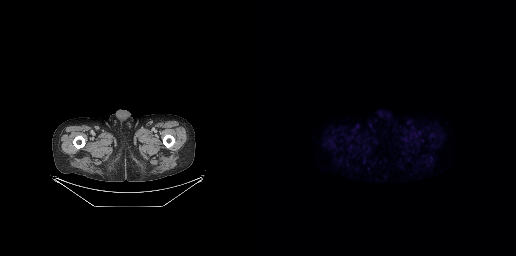
- Paired axial CT (left) and PSMA PET (right), 18F tracer
- slice position z = -775 mm
Findings: This slice has no annotated PSMA-avid lesion.